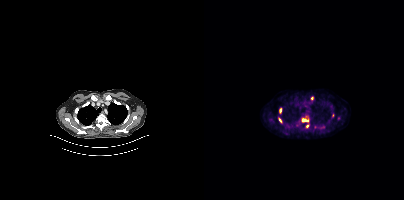
Left: CT. Right: PSMA PET, same axial level, 18F-PSMA tracer. Slice position z = -464 mm. PET matrix 200×200, 4.1 mm in-plane voxel size.
Coordinates are pixels of the whole 404×200 image, on the PET (right) panel. PSMA-avid tumor lesion bounding boxes (partial; 2 more foci not listed):
| # | x0 | y0 | x1 | y1 |
|---|---|---|---|---|
| 1 | 301 | 116 | 309 | 122 |
| 2 | 279 | 108 | 281 | 113 |
| 3 | 278 | 118 | 282 | 122 |
Small PSMA-avid foci (2 to 4 PET voxels across) near (center x, center y): (307, 125); (312, 98).